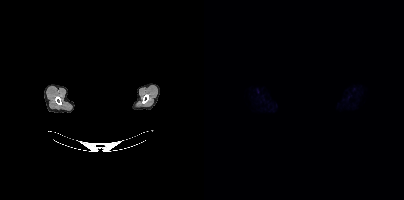
This slice has no annotated PSMA-avid lesion.
modality: PSMA PET/CT | tracer: [18F]PSMA-1007 | view: axial | redaction: privacy mask over head